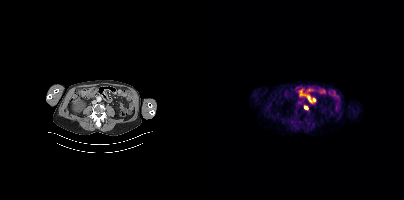
Coordinates are pixels of the whole 404×200 image, on the PET (right) panel. Small PSMA-avid focus (2 to 4 PET voxels across) near (center x, center y): (305, 107).